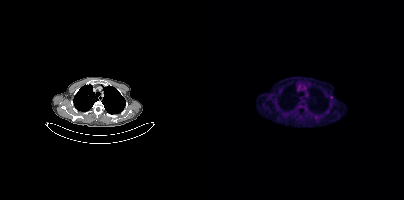
Findings: Coordinates are pixels of the whole 404×200 image, on the PET (right) panel. Small PSMA-avid focus (2 to 4 PET voxels across) near (center x, center y): (331, 97).
Technique: Paired axial CT (left) and PSMA PET (right), [18F]PSMA-1007 tracer. acquired on Siemens Biograph mCT Flow 20. slice 312 of 417.